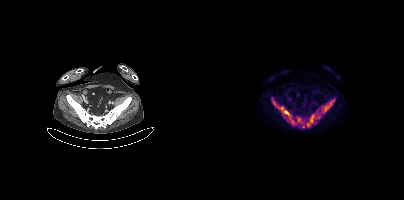
{"modality":"PSMA PET/CT","view":"axial","tracer":"18F-PSMA","image_size":[404,200],"boxes_on":"pet_panel","coord_format":"x0,y0,x1,y1","lesion_bboxes":[[287,116,304,128],[306,116,316,127],[271,97,278,106],[324,101,331,111],[284,110,288,114]],"small_foci_centers":[[281,108]]}